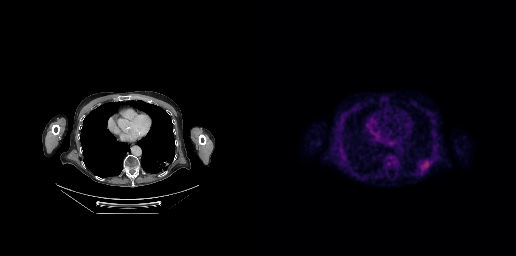
Coordinates are pixels of the whole 516×256 image, on the PET (right) panel. PSMA-avid tumor lesion bounding box (x1, y1, x2, y2): x1=422 y1=162 x2=428 y2=168.